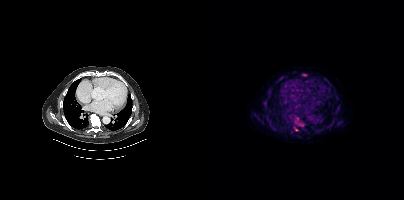
Coordinates are pixels of the whole 404×200 image, on the PET (right) panel. (showing 3 of 4 foci) PSMA-avid tumor lesion bounding boxes (x1, y1, x2, y2): x1=302 y1=74 x2=306 y2=76 / x1=299 y1=124 x2=303 y2=126. Small PSMA-avid focus (2 to 4 PET voxels across) near (center x, center y): (296, 129).